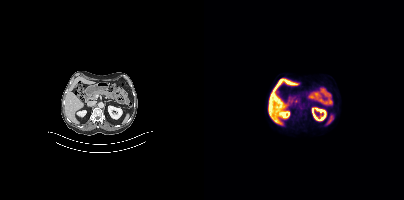
{"modality":"PSMA PET/CT","view":"axial","tracer":"18F-PSMA","image_size":[404,200],"boxes_on":"pet_panel","coord_format":"x0,y0,x1,y1","psma_avid_lesions":false}